Two-panel axial: CT | PSMA PET, [18F]PSMA-1007 tracer. PET matrix 200×200, 4.1 mm in-plane voxel size.
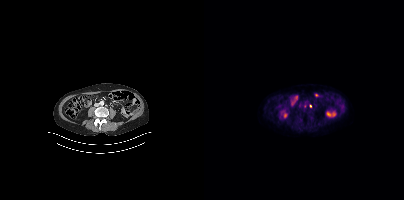
Coordinates are pixels of the whole 404×200 image, on the PET (right) panel. (showing 1 of 2 foci) Small PSMA-avid focus (2 to 4 PET voxels across) near (center x, center y): (310, 105).